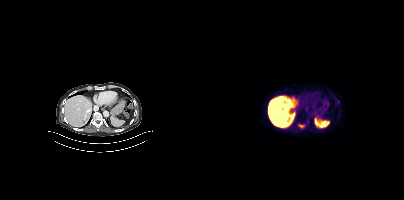
{"modality":"PSMA PET/CT","view":"axial","tracer":"18F","image_size":[404,200],"boxes_on":"pet_panel","coord_format":"x0,y0,x1,y1","lesion_bboxes":[[298,124,304,127]],"small_foci_centers":[[338,101]]}